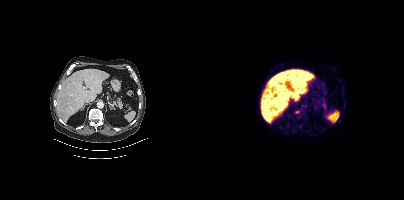
Technique: Two-panel axial: CT | PSMA PET, 18F tracer. slice position z = -613 mm.
Findings: Coordinates are pixels of the whole 404×200 image, on the PET (right) panel. Small PSMA-avid focus (2 to 4 PET voxels across) near (center x, center y): (296, 112).